modality: PSMA PET/CT | tracer: 18F-PSMA | view: axial
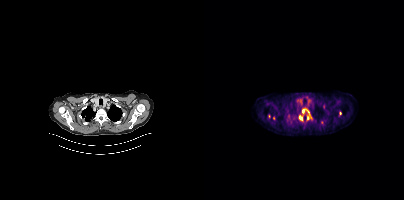
Coordinates are pixels of the whole 404×200 image, on the PET (right) panel. (showing 3 of 5 foci) PSMA-avid tumor lesion bounding boxes (x1, y1, x2, y2): x1=302 y1=108 x2=311 y2=119; x1=299 y1=115 x2=302 y2=120. Small PSMA-avid focus (2 to 4 PET voxels across) near (center x, center y): (339, 113).